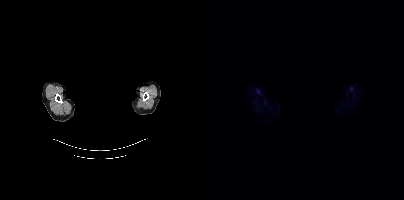
- Paired axial CT (left) and PSMA PET (right), 18F tracer
- acquired on Siemens Biograph mCT Flow 20
- slice position z = -894 mm
- head region blanked for anonymization (face removed)
Findings: This slice has no annotated PSMA-avid lesion.